Two-panel axial: CT | PSMA PET, 18F-PSMA tracer. Acquired on Siemens Biograph mCT Flow 20. Slice 203 of 389. PET matrix 200×200, 4.1 mm in-plane voxel size.
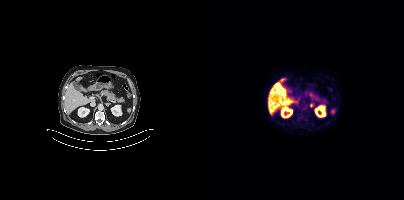
Coordinates are pixels of the whole 404×200 image, on the PET (right) panel. Small PSMA-avid focus (2 to 4 PET voxels across) near (center x, center y): (311, 105).